modality: PSMA PET/CT | tracer: [18F]PSMA-1007 | view: axial | PET matrix: 200×200
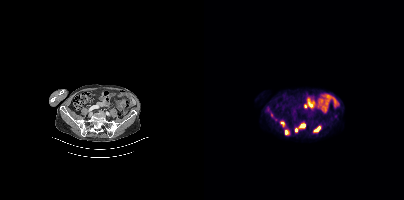
Coordinates are pixels of the whole 404×200 image, on the PET (right) panel. (showing 6 of 8 foci) PSMA-avid tumor lesion bounding boxes (x0, y0)-(x1, y1): (295, 122)-(305, 132); (313, 125)-(321, 132); (285, 130)-(289, 134); (280, 121)-(284, 126); (271, 113)-(273, 117). Small PSMA-avid focus (2 to 4 PET voxels across) near (center x, center y): (275, 119).